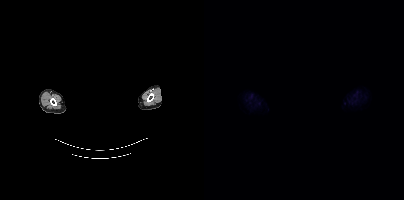
{"modality":"PSMA PET/CT","view":"axial","tracer":"18F","image_size":[404,200],"boxes_on":"pet_panel","coord_format":"x0,y0,x1,y1","de-identification":"facial region redacted","psma_avid_lesions":false}